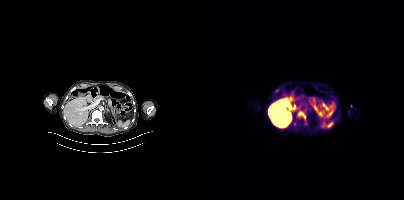
Coordinates are pixels of the whole 404×200 image, on the PET (right) panel. PSMA-avid tumor lesion bounding box (x1, y1, x2, y2): x1=297 y1=111 x2=305 y2=119.